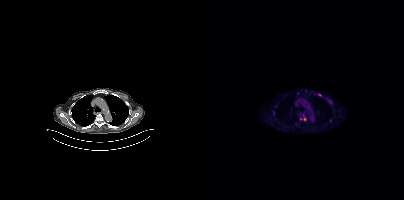
{"modality":"PSMA PET/CT","view":"axial","tracer":"18F-PSMA","image_size":[404,200],"boxes_on":"pet_panel","coord_format":"x0,y0,x1,y1","partial":true,"lesion_bboxes":[[300,118,305,120]],"small_foci_centers":[[319,95],[330,120],[330,102]]}